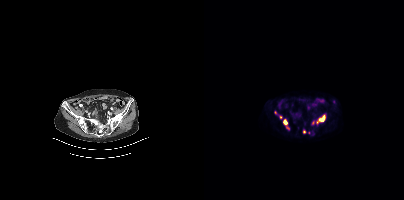
modality: PSMA PET/CT | tracer: 68Ga-PSMA | view: axial | PET matrix: 200×200
Coordinates are pixels of the whole 404×200 image, on the PET (right) panel. (showing 6 of 8 foci) PSMA-avid tumor lesion bounding boxes (x0,y0,x1,y1): [317,115,325,123], [283,119,288,129]. Small PSMA-avid foci (2 to 4 PET voxels across) near (center x, center y): (334, 101), (304, 131), (275, 112), (280, 116).